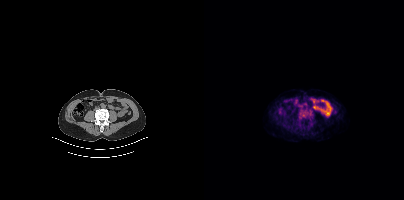
No PSMA-avid tumor lesions on this slice.